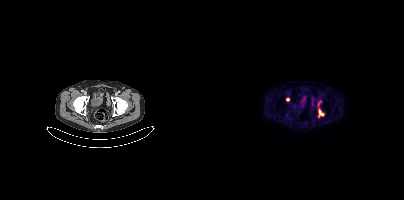
Technique: Two-panel axial: CT | PSMA PET, 18F-PSMA tracer. slice 84 of 415. PET matrix 200×200, 4.1 mm in-plane voxel size.
Findings: Coordinates are pixels of the whole 404×200 image, on the PET (right) panel. PSMA-avid tumor lesion bounding boxes (x0, y0)-(x1, y1): (318, 108)-(324, 117); (318, 101)-(321, 106). Small PSMA-avid focus (2 to 4 PET voxels across) near (center x, center y): (287, 99).